modality: PSMA PET/CT | tracer: [18F]PSMA-1007 | view: axial
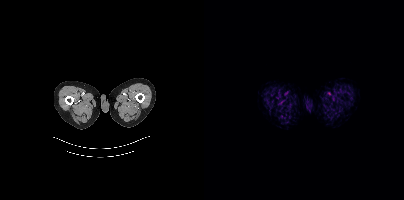
No tumor lesions annotated on this slice.